Technique: Paired axial CT (left) and PSMA PET (right), [68Ga]Ga-PSMA-11 tracer. acquired on Siemens Biograph mCT Flow 20. slice 213 of 397. PET matrix 200×200, 4.1 mm in-plane voxel size.
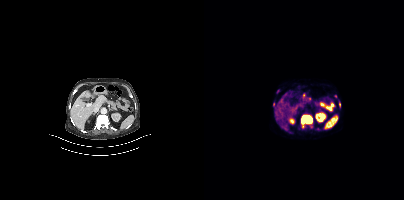
Findings: Coordinates are pixels of the whole 404×200 image, on the PET (right) panel. PSMA-avid tumor lesion bounding boxes (x0, y0)-(x1, y1): (301, 115)-(312, 128) / (339, 102)-(340, 106). Small PSMA-avid foci (2 to 4 PET voxels across) near (center x, center y): (273, 104) / (277, 91) / (318, 129).